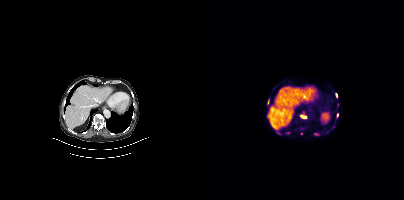
Coordinates are pixels of the whole 404×200 image, on the PET (right) panel. PSMA-avid tumor lesion bounding boxes (x0, y0)-(x1, y1): (300, 115)-(306, 118) | (305, 85)-(311, 88) | (301, 127)-(305, 129) | (336, 93)-(337, 97) | (268, 100)-(269, 104). Small PSMA-avid foci (2 to 4 PET voxels across) near (center x, center y): (316, 134) | (337, 104) | (337, 115) | (288, 132) | (301, 133) | (327, 131).